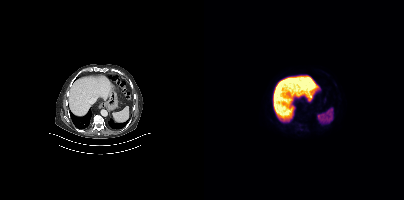
{"modality":"PSMA PET/CT","view":"axial","tracer":"18F-PSMA","image_size":[404,200],"boxes_on":"pet_panel","coord_format":"x0,y0,x1,y1","psma_avid_lesions":false}